modality: PSMA PET/CT | tracer: 18F-PSMA | view: axial | PET matrix: 200×200
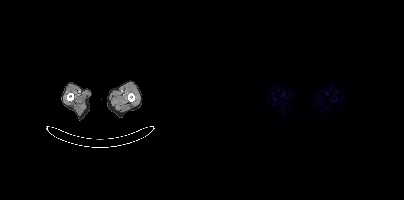
No tumor lesions annotated on this slice.